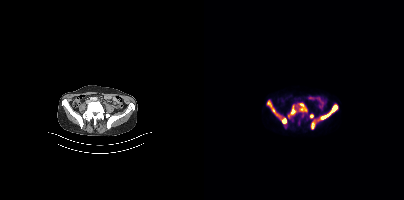
Coordinates are pixels of the whole 404×200 image, on the PET (right) panel. PSMA-avid tumor lesion bounding boxes (x1, y1, x2, y2): x1=288 y1=103 x2=307 y2=118; x1=318 y1=103 x2=338 y2=120; x1=267 y1=100 x2=286 y2=124; x1=311 y1=119 x2=315 y2=129; x1=310 y1=114 x2=313 y2=118.